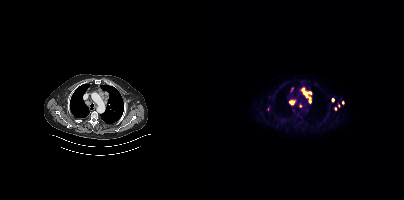
{"modality":"PSMA PET/CT","view":"axial","tracer":"[18F]PSMA-1007","image_size":[404,200],"boxes_on":"pet_panel","coord_format":"x0,y0,x1,y1","partial":true,"lesion_bboxes":[[301,87,311,103],[289,100,295,105]],"small_foci_centers":[[333,99],[300,106],[342,102],[335,108]]}